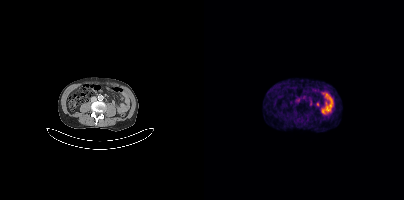
Negative for PSMA-avid disease on this slice.
modality: PSMA PET/CT | tracer: 68Ga-PSMA | view: axial | PET matrix: 200×200